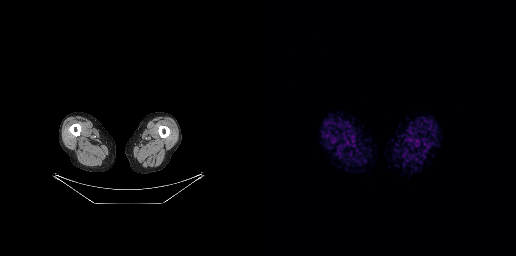
modality: PSMA PET/CT | tracer: 18F | view: axial | PET matrix: 256×256
No tumor lesions annotated on this slice.